- Left: CT. Right: PSMA PET, same axial level, [18F]PSMA-1007 tracer
- acquired on Siemens Biograph mCT Flow 20
- PET matrix 200×200, 4.1 mm in-plane voxel size
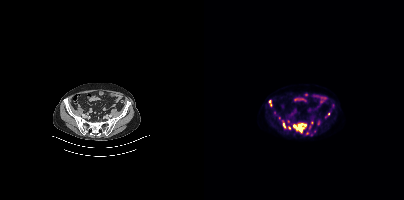
Findings: Coordinates are pixels of the whole 404×200 image, on the PET (right) panel. (showing 8 of 11 foci) PSMA-avid tumor lesion bounding boxes (x0,y0,x1,y1): [293,123,306,133] [269,100,271,106] [283,122,285,127]. Small PSMA-avid foci (2 to 4 PET voxels across) near (center x, center y): (318, 122) (307, 133) (328, 114) (279, 117) (289, 127).